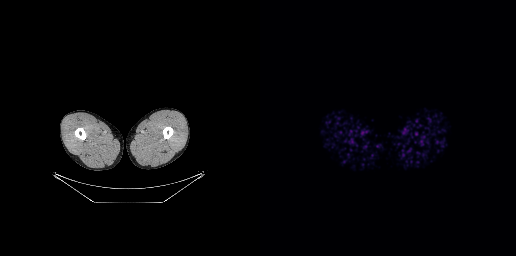
- Two-panel axial: CT | PSMA PET, 18F tracer
- PET matrix 256×256, 2.7 mm in-plane voxel size
Findings: No tumor lesions annotated on this slice.